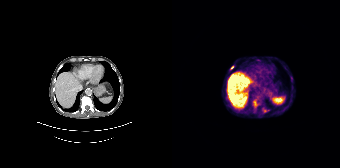
Paired axial CT (left) and PSMA PET (right), [68Ga]Ga-PSMA-11 tracer. Acquired on Siemens Biograph 64-4R TruePoint. PET matrix 168×168, 4.1 mm in-plane voxel size. Coordinates are pixels of the whole 340×168 image, on the PET (right) panel. (showing 5 of 6 foci) PSMA-avid tumor lesion bounding boxes (x0, y0)-(x1, y1): (252, 99)-(260, 109) | (262, 108)-(269, 112). Small PSMA-avid foci (2 to 4 PET voxels across) near (center x, center y): (291, 77) | (231, 67) | (258, 60).